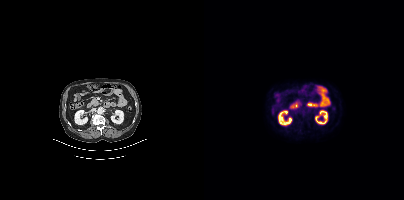
Paired axial CT (left) and PSMA PET (right), 18F tracer. This slice has no annotated PSMA-avid lesion.